Paired axial CT (left) and PSMA PET (right), 18F-PSMA tracer.
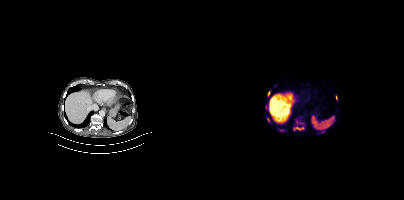
Coordinates are pixels of the whole 404×200 image, on the PET (right) panel. PSMA-avid tumor lesion bounding boxes:
| # | x0 | y0 | x1 | y1 |
|---|---|---|---|---|
| 1 | 293 | 126 | 304 | 130 |
| 2 | 296 | 120 | 303 | 124 |
| 3 | 336 | 95 | 337 | 100 |
| 4 | 268 | 91 | 269 | 96 |
| 5 | 268 | 119 | 270 | 123 |
| 6 | 279 | 130 | 283 | 131 |
Small PSMA-avid focus (2 to 4 PET voxels across) near (center x, center y): (266, 106).